Paired axial CT (left) and PSMA PET (right), 18F-PSMA tracer. Slice position z = -332 mm. PET matrix 200×200, 4.1 mm in-plane voxel size.
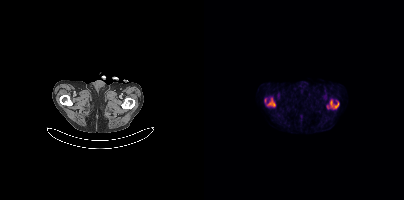
Coordinates are pixels of the whole 404×200 image, on the PET (right) panel. (showing 2 of 3 foci) PSMA-avid tumor lesion bounding boxes (x0,y0,x1,y1): [330,101,338,108] [268,99,275,106].